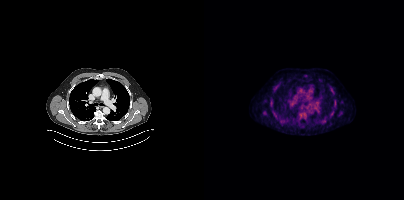
Two-panel axial: CT | PSMA PET, 18F-PSMA tracer. Slice 332 of 454. PET matrix 200×200, 4.1 mm in-plane voxel size. Coordinates are pixels of the whole 404×200 image, on the PET (right) panel. (showing 1 of 2 foci) Small PSMA-avid focus (2 to 4 PET voxels across) near (center x, center y): (332, 90).